Technique: Paired axial CT (left) and PSMA PET (right), 18F-PSMA tracer.
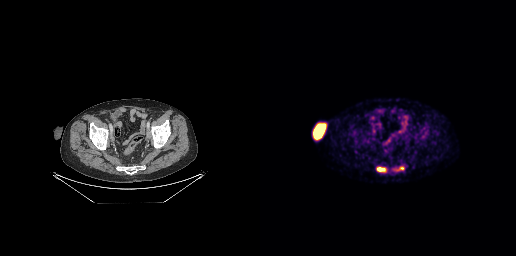
Findings: Coordinates are pixels of the whole 516×256 image, on the PET (right) panel. PSMA-avid tumor lesion bounding boxes (x0,y0,x1,y1): [376,167,386,172] [397,166,404,170].